Two-panel axial: CT | PSMA PET, [18F]PSMA-1007 tracer. Slice 331 of 427. PET matrix 200×200, 4.1 mm in-plane voxel size.
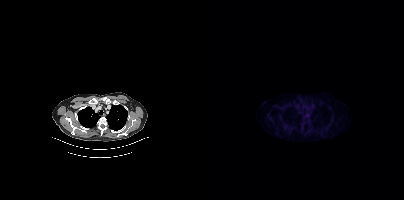
No PSMA-avid tumor lesions on this slice.